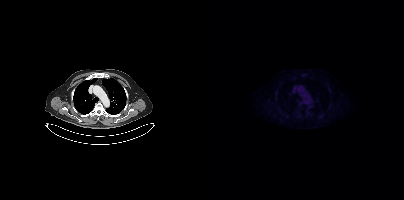
This slice has no annotated PSMA-avid lesion.
modality: PSMA PET/CT | tracer: [18F]PSMA-1007 | view: axial | PET matrix: 200×200